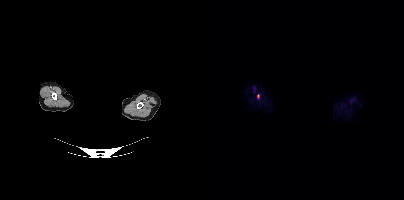
redaction: head region blacked out before release | modality: PSMA PET/CT | tracer: 18F-PSMA | view: axial | PET matrix: 200×200
Coordinates are pixels of the whole 404×200 image, on the PET (right) panel. PSMA-avid tumor lesion bounding box (x0,y0,x1,y1): [257,94,259,98].